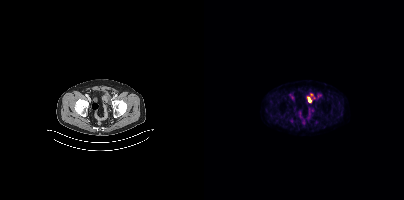
Technique: Paired axial CT (left) and PSMA PET (right), 18F tracer.
Findings: Coordinates are pixels of the whole 404×200 image, on the PET (right) panel. (showing 1 of 2 foci) PSMA-avid tumor lesion bounding box (x0, y0)-(x1, y1): (289, 119)-(293, 122).